modality: PSMA PET/CT | tracer: 68Ga | view: axial | PET matrix: 256×256
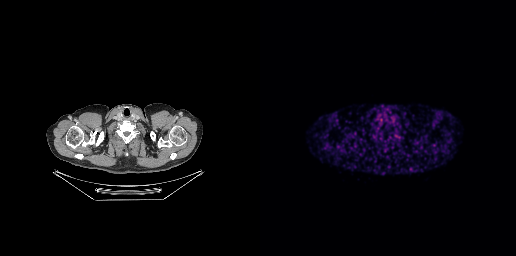
Negative for PSMA-avid disease on this slice.